modality: PSMA PET/CT | tracer: 18F-PSMA | view: axial
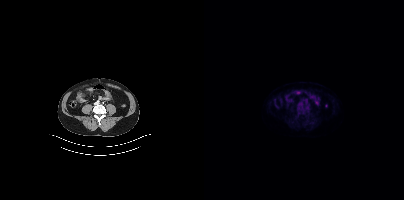
Negative for PSMA-avid disease on this slice.